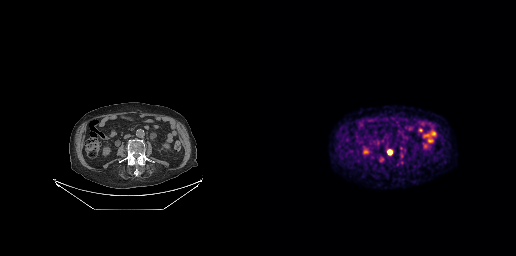
Coordinates are pixels of the whole 516×256 image, on the PET (right) panel. PSMA-avid tumor lesion bounding box (x1, y1, x2, y2): x1=392 y1=152 x2=395 y2=156.